A block of pixels was blacked out before release to protect privacy. Two-panel axial: CT | PSMA PET, 68Ga tracer. Acquired on GE Discovery 690.
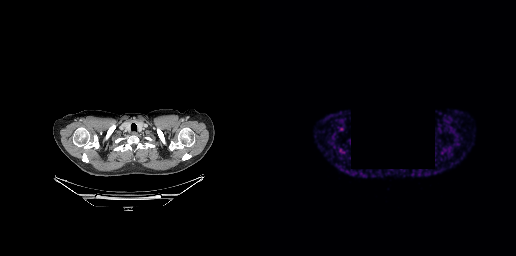
Negative for PSMA-avid disease on this slice.